- Paired axial CT (left) and PSMA PET (right), [18F]PSMA-1007 tracer
- acquired on Siemens Biograph mCT Flow 20
- slice 140 of 389
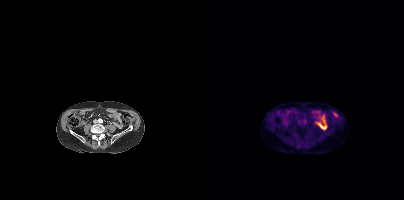
Findings: This slice has no annotated PSMA-avid lesion.